Two-panel axial: CT | PSMA PET, 68Ga-PSMA tracer. Acquired on GE Discovery 690. Slice position z = -909 mm. PET matrix 256×256, 2.7 mm in-plane voxel size.
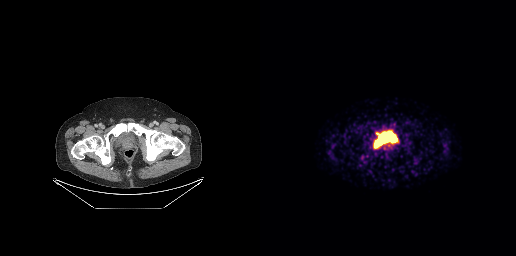
Coordinates are pixels of the whole 516×256 image, on the PET (right) panel. PSMA-avid tumor lesion bounding box (x1, y1, x2, y2): x1=376 y1=131 x2=383 y2=137.